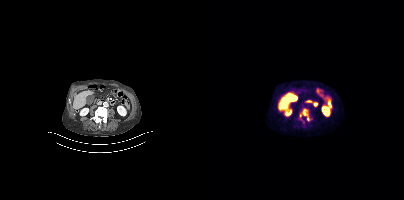
Left: CT. Right: PSMA PET, same axial level, 18F-PSMA tracer. Slice 134 of 373. Coordinates are pixels of the whole 404×200 image, on the PET (right) panel. (showing 1 of 2 foci) PSMA-avid tumor lesion bounding box (x0, y0)-(x1, y1): (299, 108)-(310, 121).